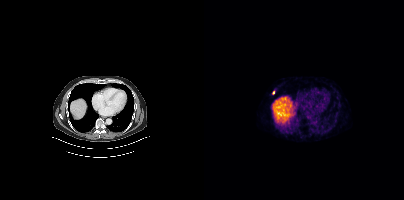
Coordinates are pixels of the whole 404×200 image, on the PET (right) panel. Small PSMA-avid focus (2 to 4 PET voxels across) near (center x, center y): (273, 92).